modality: PSMA PET/CT | tracer: 18F | view: axial | PET matrix: 200×200 | deidentification: rectangular block over head set to black
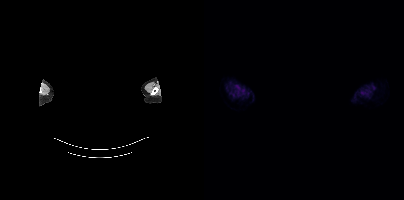
No PSMA-avid tumor lesions on this slice.